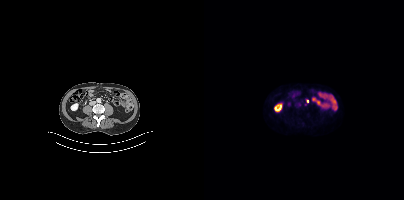
{"modality":"PSMA PET/CT","view":"axial","tracer":"[18F]PSMA-1007","image_size":[404,200],"boxes_on":"pet_panel","coord_format":"x0,y0,x1,y1","lesion_bboxes":[[305,100,308,105]]}